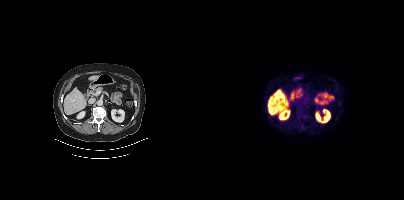
Findings: Coordinates are pixels of the whole 404×200 image, on the PET (right) panel. (showing 3 of 4 foci) PSMA-avid tumor lesion bounding boxes (x0, y0)-(x1, y1): (296, 111)-(304, 116) | (300, 124)-(305, 128). Small PSMA-avid focus (2 to 4 PET voxels across) near (center x, center y): (339, 103).
Technique: Left: CT. Right: PSMA PET, same axial level, 18F tracer. slice 231 of 464. PET matrix 200×200, 4.1 mm in-plane voxel size.